Technique: Paired axial CT (left) and PSMA PET (right), 18F tracer. slice 234 of 413. PET matrix 200×200, 4.1 mm in-plane voxel size.
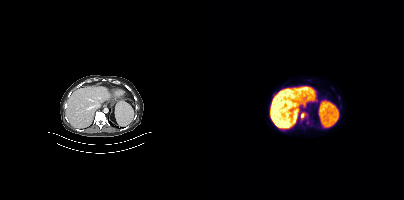
Findings: Coordinates are pixels of the whole 404×200 image, on the PET (right) panel. (showing 1 of 2 foci) Small PSMA-avid focus (2 to 4 PET voxels across) near (center x, center y): (303, 114).